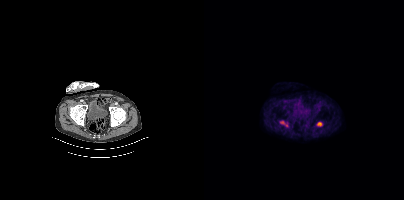
{"modality":"PSMA PET/CT","view":"axial","tracer":"[18F]PSMA-1007","image_size":[404,200],"boxes_on":"pet_panel","coord_format":"x0,y0,x1,y1","lesion_bboxes":[[316,121,322,126],[280,121,284,124]],"small_foci_centers":[[286,125]]}